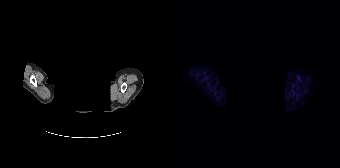
redaction: head region blacked out before release | modality: PSMA PET/CT | tracer: 18F | view: axial | PET matrix: 168×168
This slice has no annotated PSMA-avid lesion.